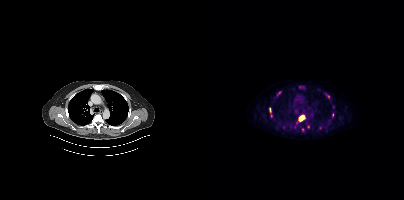
Findings: Coordinates are pixels of the whole 404×200 image, on the PET (right) panel. (showing 2 of 6 foci) PSMA-avid tumor lesion bounding box (x0, y0)-(x1, y1): (298, 115)-(305, 121). Small PSMA-avid focus (2 to 4 PET voxels across) near (center x, center y): (328, 96).
- Left: CT. Right: PSMA PET, same axial level, 18F tracer
- slice 326 of 444
- PET matrix 200×200, 4.1 mm in-plane voxel size